Technique: Two-panel axial: CT | PSMA PET, [68Ga]Ga-PSMA-11 tracer. slice 110 of 405.
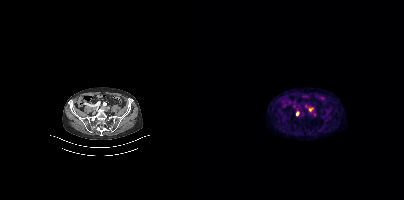
Findings: Coordinates are pixels of the whole 404×200 image, on the PET (right) panel. Small PSMA-avid foci (2 to 4 PET voxels across) near (center x, center y): (310, 109) / (297, 113) / (314, 114) / (294, 106).